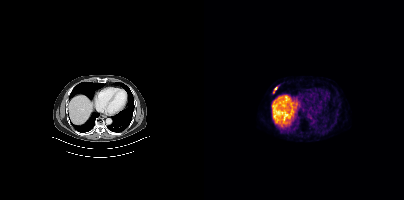
Technique: Paired axial CT (left) and PSMA PET (right), 68Ga tracer. slice position z = -1108 mm. PET matrix 200×200, 4.1 mm in-plane voxel size.
Findings: Coordinates are pixels of the whole 404×200 image, on the PET (right) panel. Small PSMA-avid focus (2 to 4 PET voxels across) near (center x, center y): (275, 88).